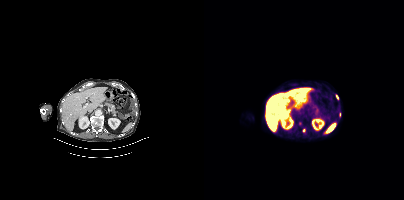
{"image_size":[404,200],"boxes_on":"pet_panel","coord_format":"x0,y0,x1,y1","partial":true,"lesion_bboxes":[[336,94,338,99]],"small_foci_centers":[[304,130],[340,114]],"modality":"PSMA PET/CT","view":"axial","tracer":"[18F]PSMA-1007"}